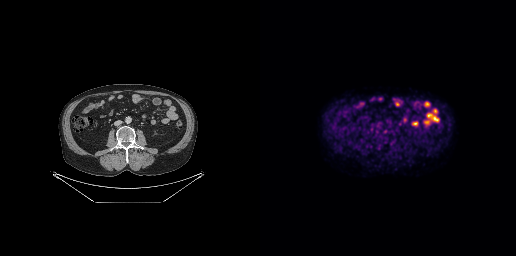
Technique: Left: CT. Right: PSMA PET, same axial level, 18F-PSMA tracer. acquired on GE Discovery 690. PET matrix 256×256, 2.7 mm in-plane voxel size.
Findings: Negative for PSMA-avid disease on this slice.